Technique: Two-panel axial: CT | PSMA PET, [18F]PSMA-1007 tracer. slice 202 of 263. PET matrix 256×256, 2.7 mm in-plane voxel size.
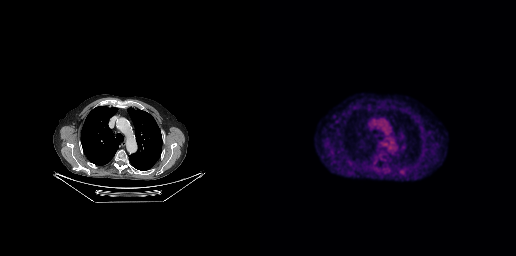
Findings: No tumor lesions annotated on this slice.